Any black rectangle over the head is a privacy mask, not anatomy.
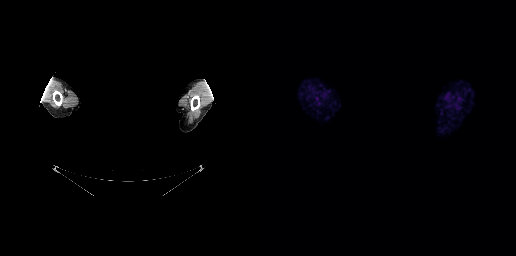
No PSMA-avid tumor lesions on this slice.